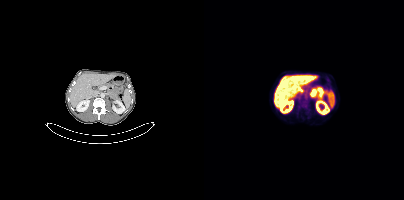
No tumor lesions annotated on this slice.